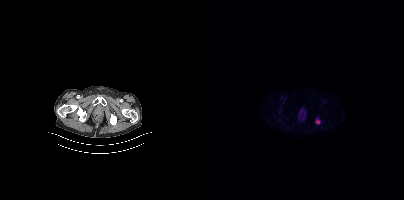
{"modality":"PSMA PET/CT","view":"axial","tracer":"18F-PSMA","image_size":[404,200],"boxes_on":"pet_panel","coord_format":"x0,y0,x1,y1","lesion_bboxes":[[315,119,320,124]]}